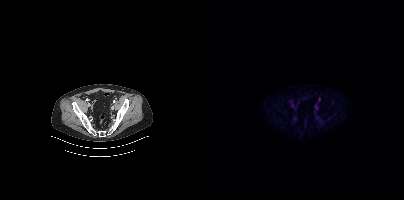
{"modality":"PSMA PET/CT","view":"axial","tracer":"18F","image_size":[404,200],"boxes_on":"pet_panel","coord_format":"x0,y0,x1,y1","partial":true,"lesion_bboxes":[]}